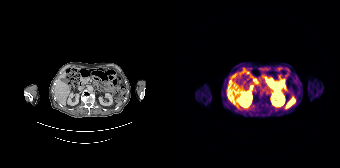
No PSMA-avid tumor lesions on this slice. Two-panel axial: CT | PSMA PET, [68Ga]Ga-PSMA-11 tracer. Acquired on Siemens Biograph 64-4R TruePoint. Slice position z = -438 mm. PET matrix 168×168, 4.1 mm in-plane voxel size.